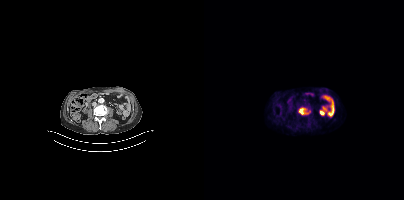
Paired axial CT (left) and PSMA PET (right), 18F tracer.
Coordinates are pixels of the whole 404×200 image, on the PET (right) panel. PSMA-avid tumor lesion bounding boxes:
| # | x0 | y0 | x1 | y1 |
|---|---|---|---|---|
| 1 | 298 | 107 | 310 | 114 |